- Left: CT. Right: PSMA PET, same axial level, 68Ga tracer
- PET matrix 168×168, 4.1 mm in-plane voxel size
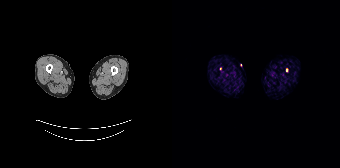
Findings: Coordinates are pixels of the whole 340×168 image, on the PET (right) panel. Small PSMA-avid focus (2 to 4 PET voxels across) near (center x, center y): (286, 70).